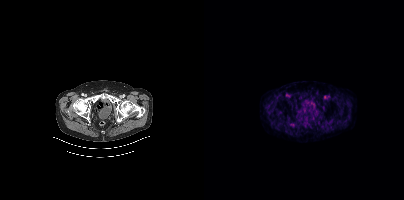
No PSMA-avid tumor lesions on this slice.